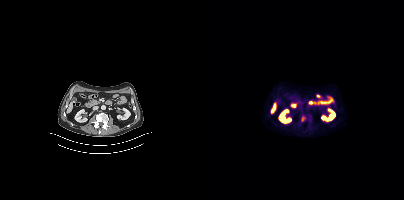
Coordinates are pixels of the whole 404×200 image, on the PET (right) panel. PSMA-avid tumor lesion bounding box (x0, y0)-(x1, y1): (301, 116)-(305, 121).